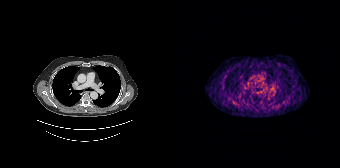
Left: CT. Right: PSMA PET, same axial level, 68Ga-PSMA tracer. No tumor lesions annotated on this slice.